Paired axial CT (left) and PSMA PET (right), 18F-PSMA tracer. PET matrix 200×200, 4.1 mm in-plane voxel size.
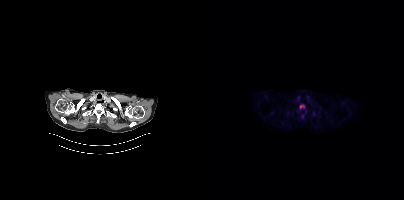
Coordinates are pixels of the whole 404×200 image, on the PET (right) panel. PSMA-avid tumor lesion bounding box (x0, y0)-(x1, y1): (300, 105)-(304, 108).